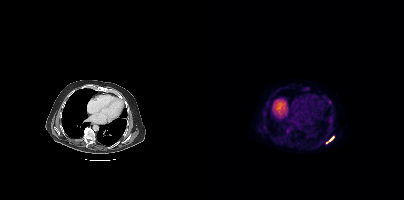
Coordinates are pixels of the whole 404×200 image, on the PET (right) panel. PSMA-avid tumor lesion bounding box (x1, y1, x2, y2): x1=329 y1=136 x2=333 y2=141. Small PSMA-avid focus (2 to 4 PET voxels across) near (center x, center y): (326, 142).